Two-panel axial: CT | PSMA PET, 18F-PSMA tracer.
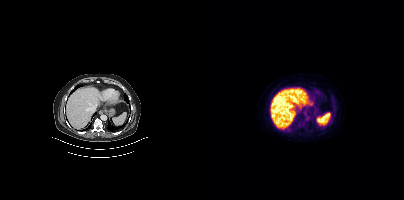
No tumor lesions annotated on this slice.